- Two-panel axial: CT | PSMA PET, 18F-PSMA tracer
- PET matrix 200×200, 4.1 mm in-plane voxel size
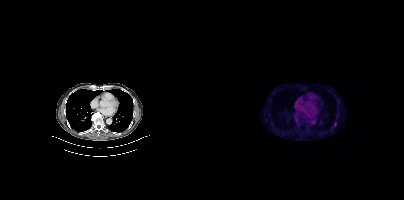
Findings: Coordinates are pixels of the whole 404×200 image, on the PET (right) panel. Small PSMA-avid focus (2 to 4 PET voxels across) near (center x, center y): (335, 123).